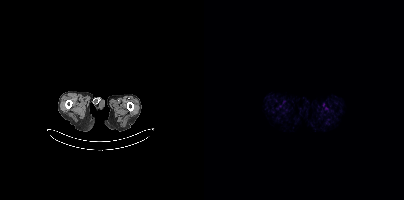
modality: PSMA PET/CT | tracer: 18F-PSMA | view: axial
This slice has no annotated PSMA-avid lesion.